Technique: Two-panel axial: CT | PSMA PET, 18F tracer. slice 98 of 401. PET matrix 200×200, 4.1 mm in-plane voxel size.
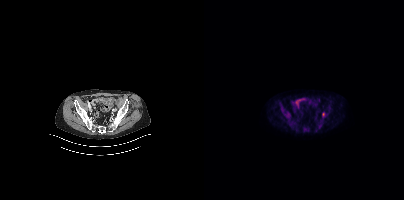
Findings: Only PSMA-avid lesion pieces thinner than 2 PET voxels on this slice (not listed).